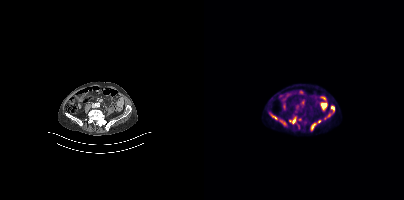
{"modality":"PSMA PET/CT","view":"axial","tracer":"[18F]PSMA-1007","image_size":[404,200],"boxes_on":"pet_panel","coord_format":"x0,y0,x1,y1","lesion_bboxes":[[271,114,277,119]],"small_foci_centers":[[295,117]]}